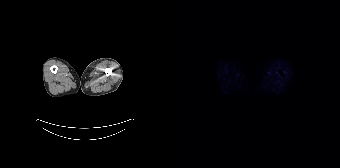
Paired axial CT (left) and PSMA PET (right), 18F-PSMA tracer. Negative for PSMA-avid disease on this slice.